Two-panel axial: CT | PSMA PET, [18F]PSMA-1007 tracer. Acquired on Siemens Biograph mCT Flow 20. Slice position z = 390 mm. Privacy masking over the head, with the pixels inside a rectangle set to black.
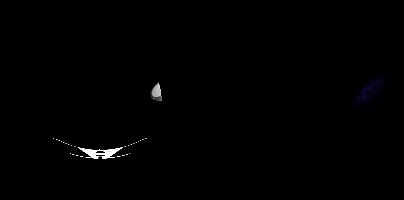
This slice has no annotated PSMA-avid lesion.